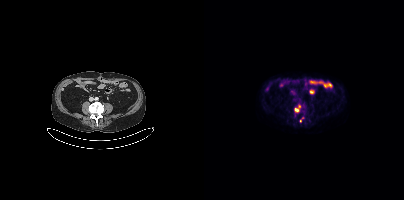
Coordinates are pixels of the whole 404×200 image, on the PET (right) panel. PSMA-avid tumor lesion bounding boxes (partial; 2 more foci not listed):
| # | x0 | y0 | x1 | y1 |
|---|---|---|---|---|
| 1 | 300 | 117 | 303 | 122 |
Small PSMA-avid focus (2 to 4 PET voxels across) near (center x, center y): (296, 109).
Left: CT. Right: PSMA PET, same axial level, 18F tracer. Acquired on Siemens Biograph mCT Flow 20. Slice 144 of 387.